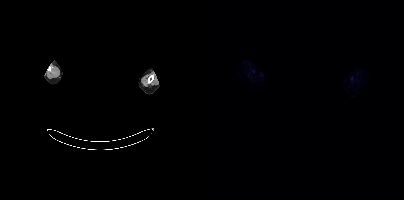
modality: PSMA PET/CT | tracer: [18F]PSMA-1007 | view: axial | de-identification: rectangular block over head set to black
No PSMA-avid tumor lesions on this slice.